- Two-panel axial: CT | PSMA PET, 18F tracer
- acquired on Siemens Biograph mCT Flow 20
- slice position z = -600 mm
- PET matrix 200×200, 4.1 mm in-plane voxel size
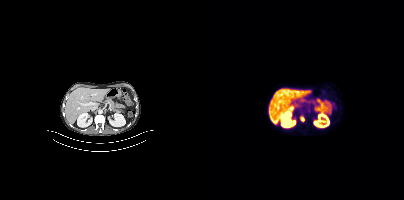
Findings: Coordinates are pixels of the whole 404×200 image, on the PET (right) panel. PSMA-avid tumor lesion bounding box (x1, y1, x2, y2): x1=300 y1=116 x2=304 y2=121.